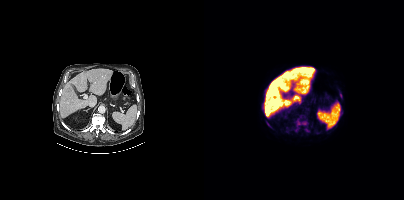
Coordinates are pixels of the whole 404×200 image, on the PET (right) panel. (showing 4 of 5 foci) PSMA-avid tumor lesion bounding boxes (x0,y0,x1,y1): [295,115,308,131], [305,128,309,131], [267,123,271,127]. Small PSMA-avid focus (2 to 4 PET voxels across) near (center x, center y): (266, 117).
modality: PSMA PET/CT | tracer: [18F]PSMA-1007 | view: axial